modality: PSMA PET/CT | tracer: 18F | view: axial
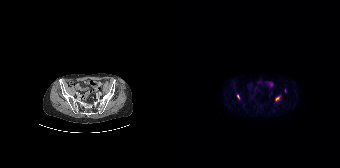
Coordinates are pixels of the whole 340×168 image, on the PET (right) panel. (showing 2 of 3 foci) PSMA-avid tumor lesion bounding boxes (x1, y1, x2, y2): x1=275 y1=96 x2=280 y2=101 | x1=237 y1=94 x2=239 y2=99.